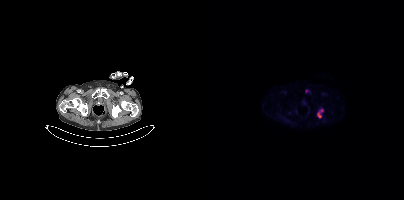
Technique: Paired axial CT (left) and PSMA PET (right), 18F-PSMA tracer. slice 63 of 409.
Findings: Coordinates are pixels of the whole 404×200 image, on the PET (right) panel. PSMA-avid tumor lesion bounding box (x0, y0)-(x1, y1): (317, 109)-(322, 117).